Two-panel axial: CT | PSMA PET, 18F-PSMA tracer. Acquired on Siemens Biograph mCT Flow 20.
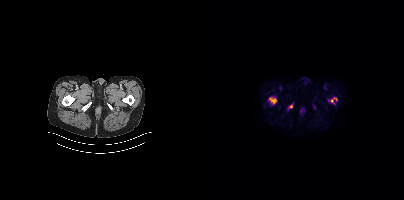
Coordinates are pixels of the whole 404×200 image, on the PET (right) panel. PSMA-avid tumor lesion bounding boxes:
| # | x0 | y0 | x1 | y1 |
|---|---|---|---|---|
| 1 | 270 | 98 | 276 | 102 |
| 2 | 331 | 98 | 337 | 102 |
Small PSMA-avid focus (2 to 4 PET voxels across) near (center x, center y): (291, 106).